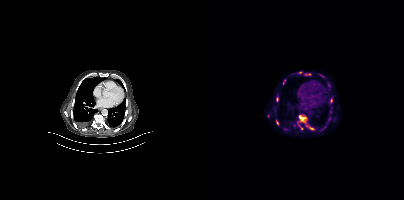
Paired axial CT (left) and PSMA PET (right), 18F-PSMA tracer. Slice position z = -1103 mm. PET matrix 200×200, 4.1 mm in-plane voxel size.
Coordinates are pixels of the whole 404×200 image, on the PET (right) panel. PSMA-avid tumor lesion bounding boxes (partial; 2 more foci not listed):
| # | x0 | y0 | x1 | y1 |
|---|---|---|---|---|
| 1 | 299 | 115 | 315 | 130 |
| 2 | 305 | 73 | 310 | 75 |
| 3 | 276 | 120 | 278 | 125 |
| 4 | 276 | 97 | 278 | 101 |
| 5 | 283 | 80 | 285 | 84 |
Small PSMA-avid foci (2 to 4 PET voxels across) near (center x, center y): (331, 100); (302, 128); (300, 72); (329, 118); (330, 112).